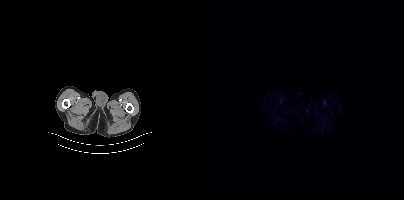
Two-panel axial: CT | PSMA PET, 18F tracer. Slice position z = -1040 mm. PET matrix 200×200, 4.1 mm in-plane voxel size. Negative for PSMA-avid disease on this slice.